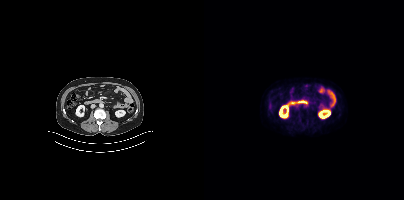
- Left: CT. Right: PSMA PET, same axial level, 18F-PSMA tracer
- acquired on Siemens Biograph mCT Flow 20
- slice 182 of 409
Findings: This slice has no annotated PSMA-avid lesion.